Paired axial CT (left) and PSMA PET (right), 18F-PSMA tracer. PET matrix 200×200, 4.1 mm in-plane voxel size.
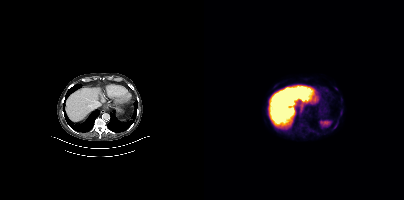
Coordinates are pixels of the whole 404×200 image, on the PET (right) panel. Small PSMA-avid foci (2 to 4 PET voxels across) near (center x, center y): (341, 112); (334, 128).